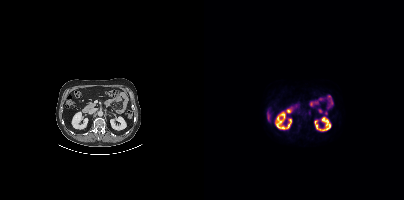
Coordinates are pixels of the whole 404×200 image, on the PET (right) panel. Small PSMA-avid focus (2 to 4 PET voxels across) near (center x, center y): (309, 112).